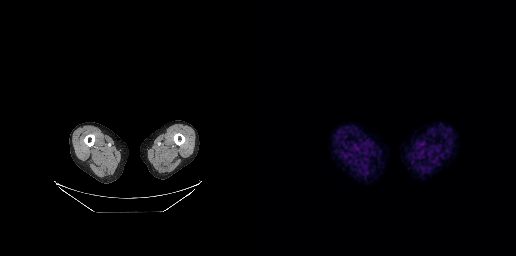
Negative for PSMA-avid disease on this slice.
modality: PSMA PET/CT | tracer: 68Ga | view: axial